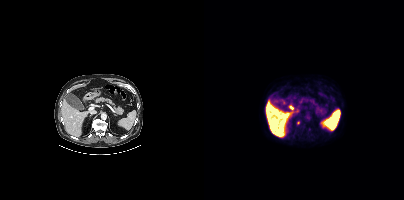
modality: PSMA PET/CT | tracer: [18F]PSMA-1007 | view: axial | PET matrix: 200×200
Coordinates are pixels of the whole 404×200 image, on the PET (right) panel. (showing 1 of 2 foci) Small PSMA-avid focus (2 to 4 PET voxels across) near (center x, center y): (298, 122).